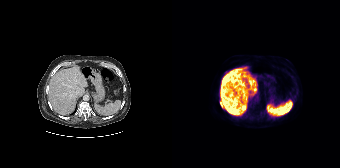
Coordinates are pixels of the whole 340×168 image, on the PET (right) panel. PSMA-avid tumor lesion bounding box (x0, y0)-(x1, y1): (220, 102)-(223, 107). Small PSMA-avid focus (2 to 4 PET voxels across) near (center x, center y): (226, 72).